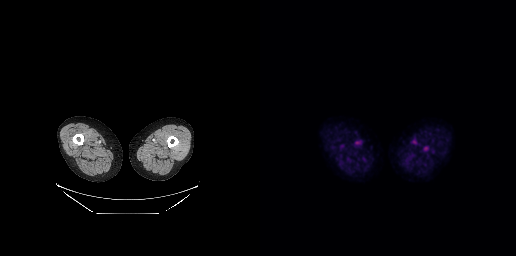
Negative for PSMA-avid disease on this slice.